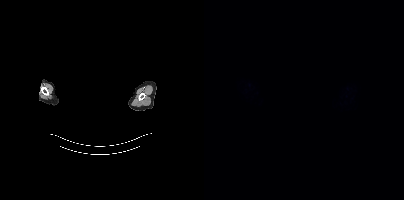
Privacy masking over the head, with the pixels inside a rectangle set to black. Two-panel axial: CT | PSMA PET, 18F-PSMA tracer. This slice has no annotated PSMA-avid lesion.